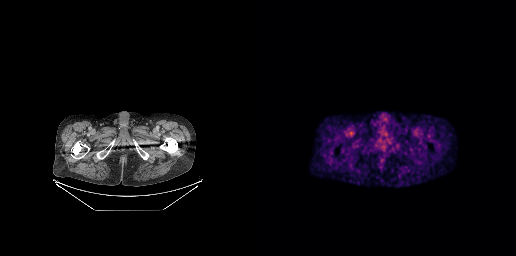
No tumor lesions annotated on this slice.